Paired axial CT (left) and PSMA PET (right), [18F]PSMA-1007 tracer. Slice 243 of 377.
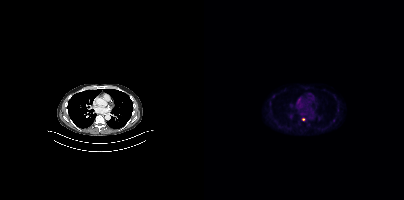
Coordinates are pixels of the whole 404×200 image, on the PET (right) panel. Small PSMA-avid focus (2 to 4 PET voxels across) near (center x, center y): (303, 119).